Paired axial CT (left) and PSMA PET (right), 68Ga tracer. Slice position z = -945 mm.
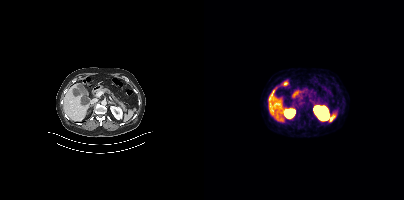
No PSMA-avid tumor lesions on this slice.